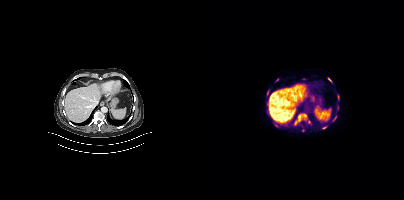
Coordinates are pixels of the whole 404×200 image, on the PET (right) panel. (showing 7 of 11 foci) PSMA-avid tumor lesion bounding boxes (x0,y0,x1,y1): [333,116,336,120] [267,90,269,95] [338,95,339,99] [322,126,326,128]. Small PSMA-avid foci (2 to 4 PET voxels across) near (center x, center y): (329, 79) (295, 123) (277, 79).